Paired axial CT (left) and PSMA PET (right), 18F-PSMA tracer. Slice 309 of 417.
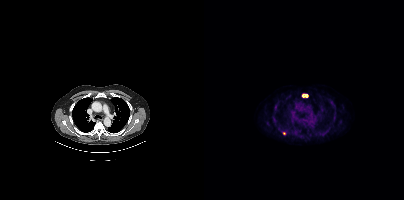
Coordinates are pixels of the whole 404×200 image, on the PET (right) panel. PSMA-avid tumor lesion bounding box (x1, y1, x2, y2): x1=302 y1=94 x2=308 y2=97. Small PSMA-avid focus (2 to 4 PET voxels across) near (center x, center y): (284, 133).